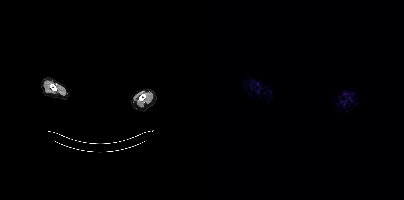
Findings: Negative for PSMA-avid disease on this slice.
Technique: Left: CT. Right: PSMA PET, same axial level, [68Ga]Ga-PSMA-11 tracer. slice position z = -858 mm. PET matrix 200×200, 4.1 mm in-plane voxel size.
Note: An anonymization step blacked out a rectangle over the head in this scan.